modality: PSMA PET/CT | tracer: 18F-PSMA | view: axial | PET matrix: 200×200
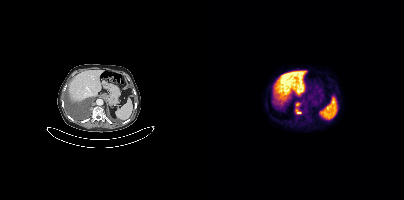
Coordinates are pixels of the whole 404×200 image, on the PET (right) panel. PSMA-avid tumor lesion bounding boxes (x0,y0,x1,y1): [295,108,301,114], [296,102,300,106].